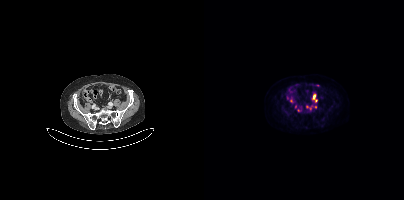
Coordinates are pixels of the whole 404×200 image, on the PET (right) panel. (showing 4 of 5 foci) PSMA-avid tumor lesion bounding box (x1, y1, x2, y2): x1=313 y1=94 x2=317 y2=101. Small PSMA-avid foci (2 to 4 PET voxels across) near (center x, center y): (298, 110) / (295, 106) / (315, 106).